Two-panel axial: CT | PSMA PET, [18F]PSMA-1007 tracer. Slice position z = -514 mm.
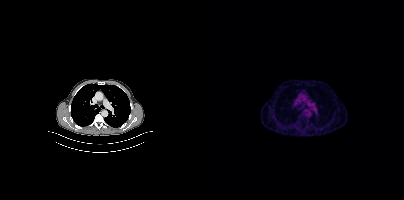
Negative for PSMA-avid disease on this slice.